Technique: Paired axial CT (left) and PSMA PET (right), 18F-PSMA tracer. slice position z = -339 mm.
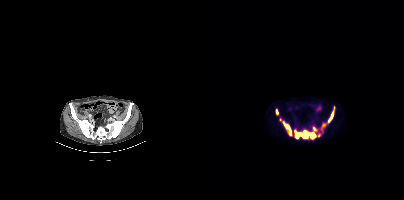
Findings: Coordinates are pixels of the whole 404×200 image, on the PET (right) panel. (showing 5 of 6 foci) PSMA-avid tumor lesion bounding boxes (x0, y0)-(x1, y1): (294, 127)-(316, 138); (279, 118)-(292, 135); (322, 111)-(333, 127); (317, 132)-(322, 136); (276, 109)-(278, 114).